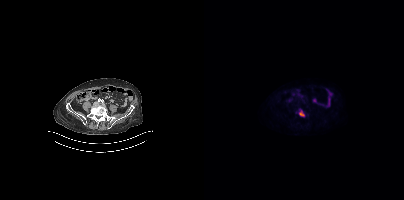
modality: PSMA PET/CT | tracer: 18F-PSMA | view: axial | PET matrix: 200×200
Coordinates are pixels of the whole 404×200 image, on the PET (right) panel. PSMA-avid tumor lesion bounding box (x0, y0)-(x1, y1): (299, 110)-(304, 116).